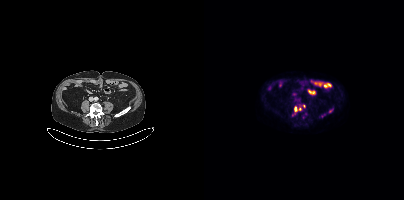
Left: CT. Right: PSMA PET, same axial level, 18F tracer. PET matrix 200×200, 4.1 mm in-plane voxel size.
Coordinates are pixels of the whole 404×200 image, on the PET (right) panel. PSMA-avid tumor lesion bounding boxes (partial; 1 more focus not listed):
| # | x0 | y0 | x1 | y1 |
|---|---|---|---|---|
| 1 | 292 | 107 | 296 | 116 |
Small PSMA-avid foci (2 to 4 PET voxels across) near (center x, center y): (330, 111); (299, 108).